Left: CT. Right: PSMA PET, same axial level, 18F-PSMA tracer. Slice position z = -976 mm. PET matrix 200×200, 4.1 mm in-plane voxel size.
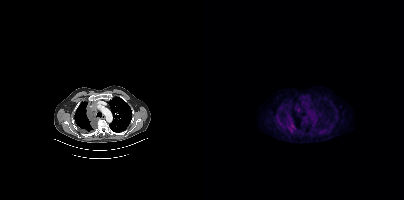
Coordinates are pixels of the whole 404×200 image, on the PET (right) panel. PSMA-avid tumor lesion bounding box (x0, y0)-(x1, y1): (288, 121)-(296, 129). Small PSMA-avid focus (2 to 4 PET voxels across) near (center x, center y): (298, 109).